modality: PSMA PET/CT | tracer: 18F | view: axial
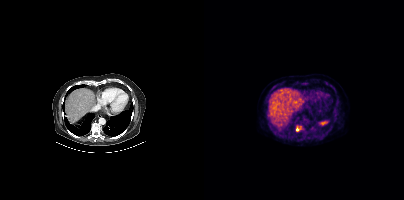
Coordinates are pixels of the whole 404×200 image, on the PET (right) panel. PSMA-avid tumor lesion bounding box (x0, y0)-(x1, y1): (296, 127)-(299, 131).